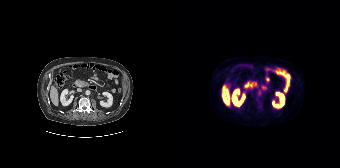
No PSMA-avid tumor lesions on this slice.